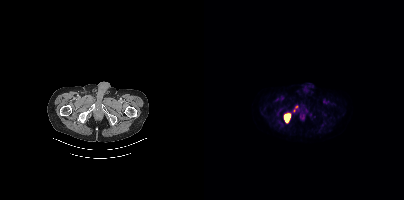
Two-panel axial: CT | PSMA PET, [18F]PSMA-1007 tracer. PET matrix 200×200, 4.1 mm in-plane voxel size. Coordinates are pixels of the whole 404×200 image, on the PET (right) panel. (showing 2 of 3 foci) PSMA-avid tumor lesion bounding box (x0, y0)-(x1, y1): (284, 114)-(290, 122). Small PSMA-avid focus (2 to 4 PET voxels across) near (center x, center y): (296, 106).